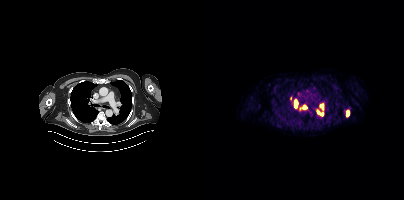
Coordinates are pixels of the whole 404×200 image, on the PET (right) panel. (showing 9 of 11 foci) PSMA-avid tumor lesion bounding boxes (x1, y1, x2, y2): x1=294 y1=100 x2=297 y2=108; x1=347 y1=110 x2=348 y2=115. Small PSMA-avid foci (2 to 4 PET voxels across) near (center x, center y): (298, 93); (305, 106); (321, 105); (322, 114); (318, 112); (290, 98); (322, 108).